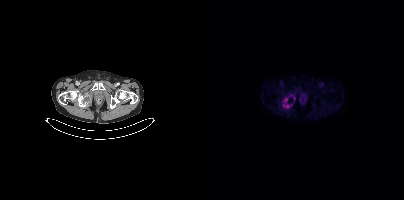
Two-panel axial: CT | PSMA PET, 18F tracer. Acquired on Siemens Biograph mCT Flow 20.
Coordinates are pixels of the whole 404×200 image, on the PET (right) panel. PSMA-avid tumor lesion bounding boxes:
| # | x0 | y0 | x1 | y1 |
|---|---|---|---|---|
| 1 | 286 | 104 | 291 | 106 |
Small PSMA-avid foci (2 to 4 PET voxels across) near (center x, center y): (294, 98); (285, 99); (283, 105).